Technique: Paired axial CT (left) and PSMA PET (right), 18F tracer. acquired on Siemens Biograph mCT Flow 20.
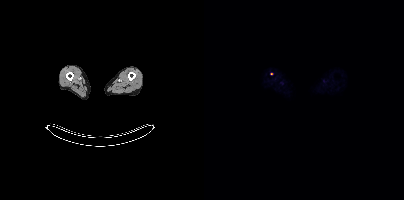
Findings: Coordinates are pixels of the whole 404×200 image, on the PET (right) panel. Small PSMA-avid focus (2 to 4 PET voxels across) near (center x, center y): (271, 73).